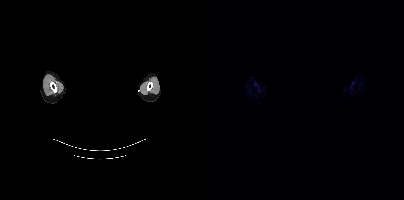
modality: PSMA PET/CT | tracer: [18F]PSMA-1007 | view: axial | redaction: head region blanked (face removed)
No tumor lesions annotated on this slice.